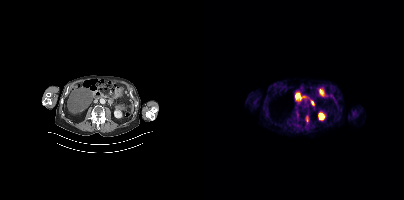
Technique: Two-panel axial: CT | PSMA PET, 18F tracer. acquired on Siemens Biograph mCT Flow 20. slice 186 of 427. PET matrix 200×200, 4.1 mm in-plane voxel size.
Findings: Coordinates are pixels of the whole 404×200 image, on the PET (right) panel. PSMA-avid tumor lesion bounding box (x0,y0,x1,y1): [306,116,308,122].